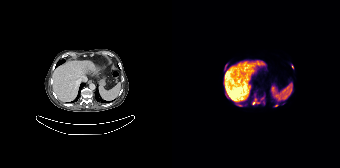
Coordinates are pixels of the whole 340×168 image, on the PET (right) panel. PSMA-avid tumor lesion bounding boxes (x0,y0,x1,y1): [251,93,264,105]; [237,103,241,106]; [225,65,226,69]. Small PSMA-avid foci (2 to 4 PET voxels across) near (center x, center y): (292, 66); (276, 105).